Technique: Paired axial CT (left) and PSMA PET (right), [18F]PSMA-1007 tracer. acquired on Siemens Biograph 64-4R TruePoint.
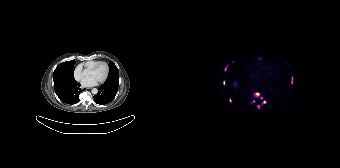
Findings: Coordinates are pixels of the whole 340×168 image, on the PET (right) panel. (showing 7 of 10 foci) PSMA-avid tumor lesion bounding boxes (x0, y0)-(x1, y1): (253, 92)-(262, 98) | (257, 100)-(266, 108) | (224, 65)-(227, 71) | (291, 76)-(292, 83) | (223, 80)-(224, 85). Small PSMA-avid foci (2 to 4 PET voxels across) near (center x, center y): (230, 100) | (253, 101).